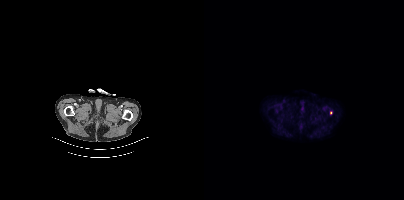
Coordinates are pixels of the whole 404×200 image, on the PET (right) panel. Small PSMA-avid focus (2 to 4 PET voxels across) near (center x, center y): (331, 112). Left: CT. Right: PSMA PET, same axial level, 18F tracer. Acquired on Siemens Biograph mCT Flow 20.